de-identification: head region blanked (face removed) | modality: PSMA PET/CT | tracer: [18F]PSMA-1007 | view: axial | PET matrix: 200×200
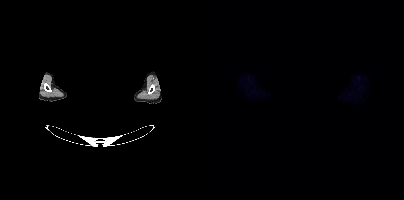
No PSMA-avid tumor lesions on this slice.